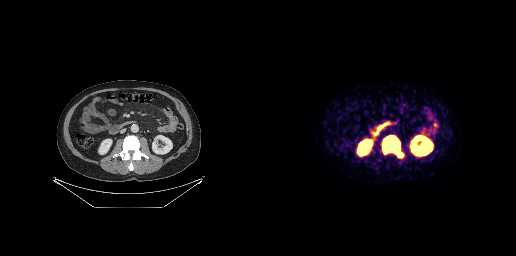
{"modality":"PSMA PET/CT","view":"axial","tracer":"68Ga","image_size":[516,256],"boxes_on":"pet_panel","coord_format":"x0,y0,x1,y1","lesion_bboxes":[[382,136,403,157]]}